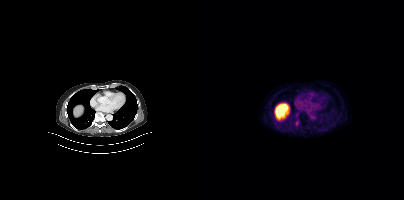
- Two-panel axial: CT | PSMA PET, 18F-PSMA tracer
- acquired on Siemens Biograph mCT Flow 20
Findings: Coordinates are pixels of the whole 404×200 image, on the PET (right) panel. Small PSMA-avid focus (2 to 4 PET voxels across) near (center x, center y): (296, 122).